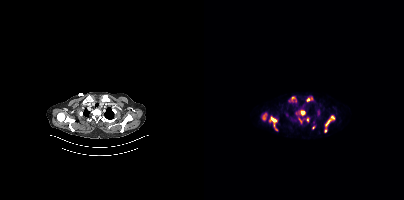
Paired axial CT (left) and PSMA PET (right), 68Ga-PSMA tracer. Acquired on Siemens Biograph mCT Flow 20. PET matrix 200×200, 4.1 mm in-plane voxel size.
Coordinates are pixels of the whole 404×200 image, on the PET (right) panel. PSMA-avid tumor lesion bounding boxes:
| # | x0 | y0 | x1 | y1 |
|---|---|---|---|---|
| 1 | 269 | 116 | 277 | 130 |
| 2 | 325 | 116 | 334 | 131 |
| 3 | 295 | 110 | 305 | 115 |
| 4 | 291 | 97 | 296 | 101 |
| 5 | 291 | 118 | 295 | 122 |
| 6 | 307 | 98 | 312 | 101 |
| 7 | 263 | 115 | 265 | 119 |
Small PSMA-avid foci (2 to 4 PET voxels across) near (center x, center y): (307, 119); (313, 126); (317, 114); (300, 120).